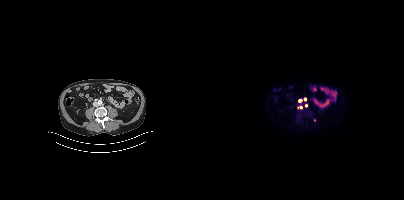
Technique: Paired axial CT (left) and PSMA PET (right), 18F tracer.
Findings: Coordinates are pixels of the whole 404×200 image, on the PET (right) panel. (showing 3 of 6 foci) Small PSMA-avid foci (2 to 4 PET voxels across) near (center x, center y): (300, 100), (304, 99), (300, 107).